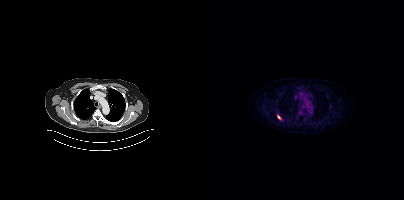
Coordinates are pixels of the whole 404×200 image, on the PET (right) panel. PSMA-avid tumor lesion bounding box (x0, y0)-(x1, y1): (277, 114)-(281, 119).